Paired axial CT (left) and PSMA PET (right), 18F-PSMA tracer. PET matrix 200×200, 4.1 mm in-plane voxel size.
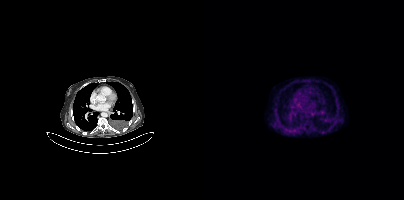
Coordinates are pixels of the whole 404×200 image, on the PET (right) panel. PSMA-avid tumor lesion bounding boxes:
| # | x0 | y0 | x1 | y1 |
|---|---|---|---|---|
| 1 | 320 | 130 | 325 | 133 |